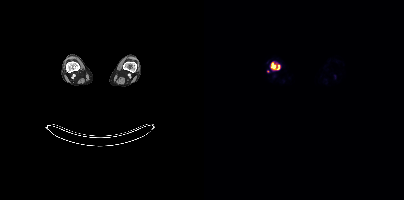
Coordinates are pixels of the whole 404×200 image, on the PET (right) panel. (showing 2 of 3 foci) PSMA-avid tumor lesion bounding boxes (x1, y1, x2, y2): x1=271 y1=63 x2=276 y2=69 / x1=277 y1=65 x2=279 y2=69.